modality: PSMA PET/CT | tracer: 18F-PSMA | view: axial
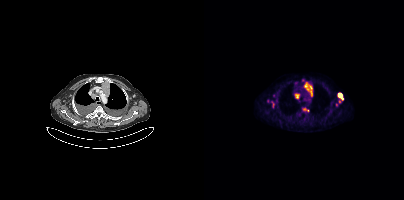
Coordinates are pixels of the whole 404×200 image, on the PET (right) panel. PSMA-avid tumor lesion bounding boxes (x0,y0,x1,y1): [304,82,312,96] [338,93,343,100] [295,94,299,98] [271,101,274,106] [303,108,308,111]. Small PSMA-avid foci (2 to 4 PET voxels across) near (center x, center y): (267, 101) (339, 101) (273, 95).